Two-panel axial: CT | PSMA PET, 18F tracer. Acquired on Siemens Biograph mCT Flow 20. Slice position z = -799 mm.
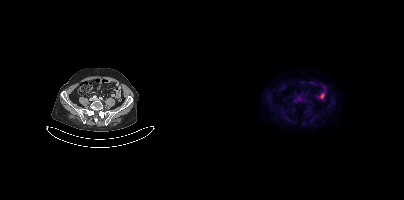
No PSMA-avid tumor lesions on this slice.